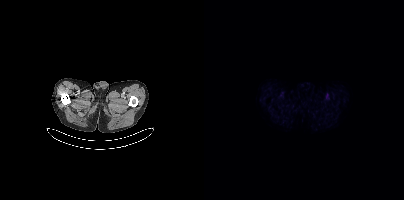
{"modality":"PSMA PET/CT","view":"axial","tracer":"18F","image_size":[404,200],"boxes_on":"pet_panel","coord_format":"x0,y0,x1,y1","psma_avid_lesions":false}